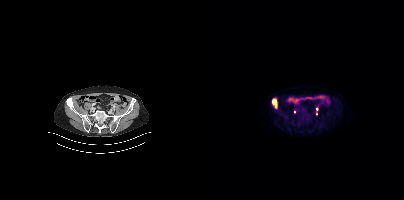
Findings: Coordinates are pixels of the whole 404×200 image, on the PET (right) panel. (showing 3 of 4 foci) PSMA-avid tumor lesion bounding box (x0,y0,x1,y1): [273,98,276,107]. Small PSMA-avid foci (2 to 4 PET voxels across) near (center x, center y): (316, 109) (294, 111).
- Paired axial CT (left) and PSMA PET (right), 18F-PSMA tracer
- slice 111 of 423
- PET matrix 200×200, 4.1 mm in-plane voxel size